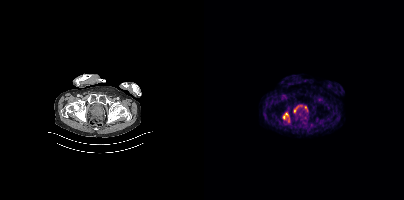
modality: PSMA PET/CT | tracer: 18F | view: axial
Coordinates are pixels of the whole 404×200 image, on the PET (right) panel. PSMA-avid tumor lesion bounding box (x1, y1, x2, y2): x1=283 y1=113 x2=288 y2=119.